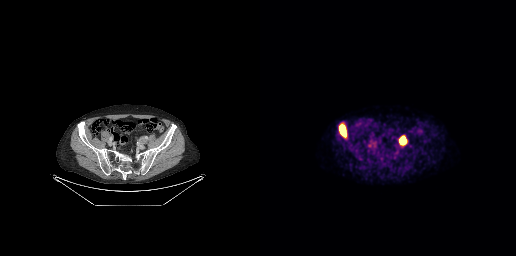
Coordinates are pixels of the whole 516×256 image, on the PET (right) panel. PSMA-avid tumor lesion bounding boxes (x1, y1, x2, y2): x1=340 y1=126 x2=345 y2=135 / x1=400 y1=136 x2=406 y2=144.